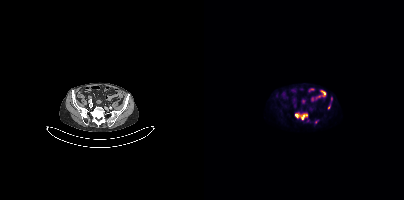
{"modality":"PSMA PET/CT","view":"axial","tracer":"18F","image_size":[404,200],"boxes_on":"pet_panel","coord_format":"x0,y0,x1,y1","lesion_bboxes":[[301,113,307,119]],"small_foci_centers":[[296,115],[328,107]]}